Paired axial CT (left) and PSMA PET (right), [18F]PSMA-1007 tracer. Acquired on Siemens Biograph mCT Flow 20. PET matrix 200×200, 4.1 mm in-plane voxel size.
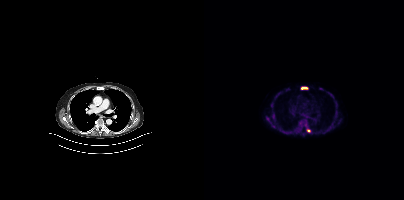
Coordinates are pixels of the whole 404×200 image, on the PET (right) panel. PSMA-avid tumor lesion bounding boxes (x1, y1, x2, y2): x1=271 y1=113 x2=275 y2=119 / x1=301 y1=87 x2=307 y2=89 / x1=304 y1=123 x2=307 y2=127. Small PSMA-avid foci (2 to 4 PET voxels across) near (center x, center y): (308, 130) / (300, 122) / (267, 118).